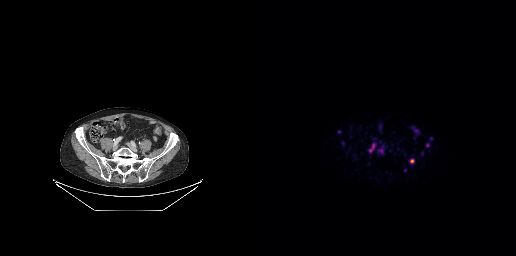
Coordinates are pixels of the whole 516×256 image, on the PET (right) panel. Small PSMA-avid foci (2 to 4 PET voxels across) near (center x, center y): (370, 149) / (339, 131) / (411, 160). Left: CT. Right: PSMA PET, same axial level, 68Ga-PSMA tracer. Acquired on GE Discovery 690. PET matrix 256×256, 2.7 mm in-plane voxel size.